- Left: CT. Right: PSMA PET, same axial level, [18F]PSMA-1007 tracer
- slice position z = -934 mm
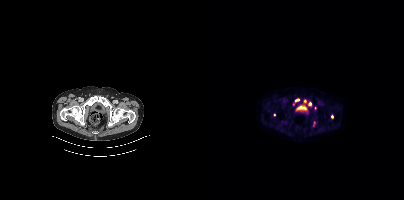
Findings: Coordinates are pixels of the whole 404×200 image, on the PET (right) panel. (showing 5 of 7 foci) PSMA-avid tumor lesion bounding box (x0, y0)-(x1, y1): (295, 98)-(299, 102). Small PSMA-avid foci (2 to 4 PET voxels across) near (center x, center y): (309, 103); (332, 116); (305, 101); (274, 115).